The head region is masked for de-identification.
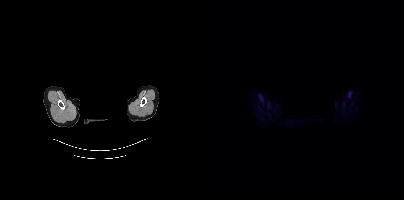
Negative for PSMA-avid disease on this slice.